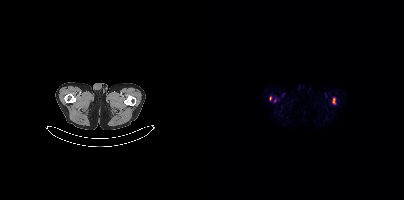
Technique: Left: CT. Right: PSMA PET, same axial level, 18F-PSMA tracer. acquired on Siemens Biograph mCT Flow 20.
Findings: Coordinates are pixels of the whole 404×200 image, on the PET (right) panel. PSMA-avid tumor lesion bounding boxes (x1, y1, x2, y2): x1=332 y1=97 x2=335 y2=104 | x1=269 y1=96 x2=271 y2=100. Small PSMA-avid focus (2 to 4 PET voxels across) near (center x, center y): (274, 100).